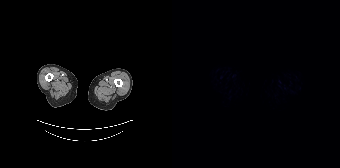
Findings: This slice has no annotated PSMA-avid lesion.
Technique: Paired axial CT (left) and PSMA PET (right), 18F tracer. acquired on Siemens Biograph 64-4R TruePoint.